Left: CT. Right: PSMA PET, same axial level, [18F]PSMA-1007 tracer. Acquired on Siemens Biograph mCT Flow 20.
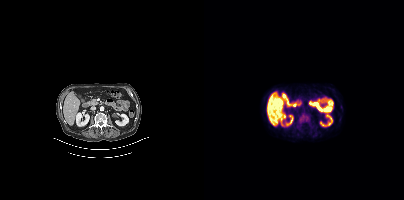
Coordinates are pixels of the whole 404×200 image, on the PET (right) panel. PSMA-avid tumor lesion bounding boxes:
| # | x0 | y0 | x1 | y1 |
|---|---|---|---|---|
| 1 | 299 | 114 | 309 | 123 |